Technique: Two-panel axial: CT | PSMA PET, 18F tracer. slice 83 of 263. PET matrix 256×256, 2.7 mm in-plane voxel size.
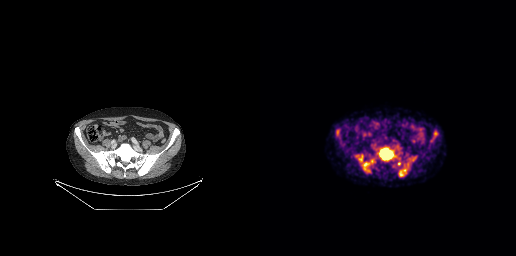
Findings: Coordinates are pixels of the whole 516×256 image, on the PET (right) panel. PSMA-avid tumor lesion bounding boxes (x1, y1, x2, y2): x1=379 y1=148 x2=393 y2=159 | x1=398 y1=156 x2=416 y2=176 | x1=356 y1=154 x2=374 y2=172 | x1=397 y1=157 x2=400 y2=165.